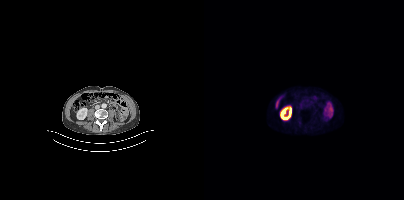
No PSMA-avid tumor lesions on this slice.